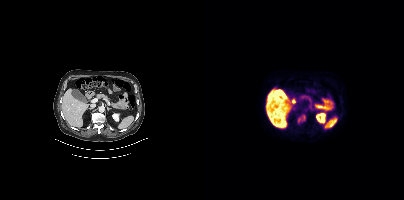
Findings: Coordinates are pixels of the whole 404×200 image, on the PET (right) panel. (showing 2 of 3 foci) Small PSMA-avid foci (2 to 4 PET voxels across) near (center x, center y): (304, 119); (303, 116).
Technique: Left: CT. Right: PSMA PET, same axial level, 18F tracer. slice position z = -1134 mm. PET matrix 200×200, 4.1 mm in-plane voxel size.